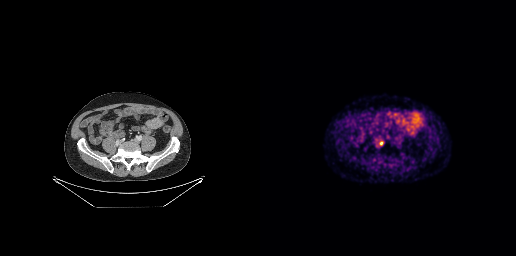
{"image_size":[516,256],"boxes_on":"pet_panel","coord_format":"x0,y0,x1,y1","lesion_bboxes":[],"small_foci_centers":[[381,143]],"modality":"PSMA PET/CT","view":"axial","tracer":"68Ga"}